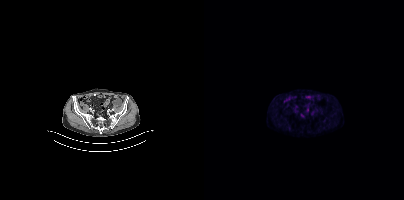
{"modality":"PSMA PET/CT","view":"axial","tracer":"18F","image_size":[404,200],"boxes_on":"pet_panel","coord_format":"x0,y0,x1,y1","psma_avid_lesions":false}